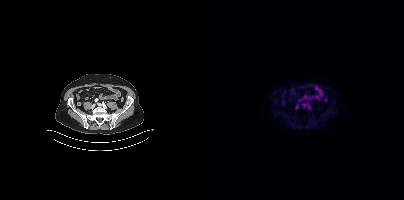
{"modality":"PSMA PET/CT","view":"axial","tracer":"18F","image_size":[404,200],"boxes_on":"pet_panel","coord_format":"x0,y0,x1,y1","psma_avid_lesions":false}